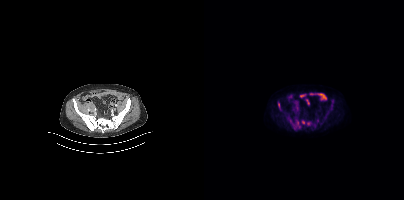
Coordinates are pixels of the whole 404×200 image, on the PET (right) panel. PSMA-avid tumor lesion bounding boxes (x0, y0)-(x1, y1): (294, 120)-(300, 128); (307, 121)-(311, 125); (278, 102)-(280, 109). Small PSMA-avid foci (2 to 4 PET voxels across) near (center x, center y): (303, 121); (332, 101).
modality: PSMA PET/CT | tracer: 18F | view: axial